Technique: Left: CT. Right: PSMA PET, same axial level, 18F-PSMA tracer. slice position z = -631 mm.
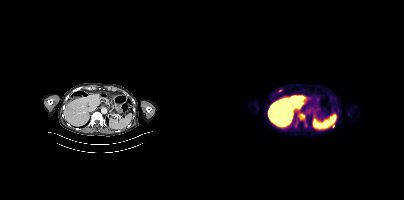
Findings: Coordinates are pixels of the whole 404×200 image, on the PET (right) panel. (showing 2 of 3 foci) Small PSMA-avid foci (2 to 4 PET voxels across) near (center x, center y): (333, 126) / (303, 115).